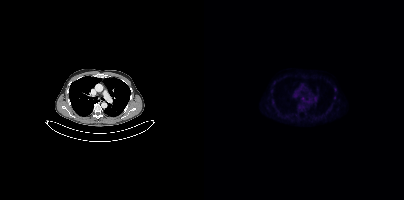
Coordinates are pixels of the whole 404×200 image, on the PET (right) panel. Small PSMA-avid focus (2 to 4 PET voxels across) near (center x, center y): (302, 98).